Technique: Two-panel axial: CT | PSMA PET, 68Ga tracer. PET matrix 168×168, 4.1 mm in-plane voxel size.
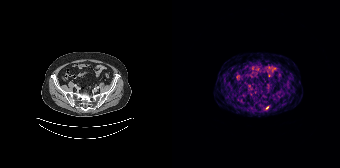
Findings: Coordinates are pixels of the whole 340×168 image, on the PET (right) panel. Small PSMA-avid focus (2 to 4 PET voxels across) near (center x, center y): (267, 107).